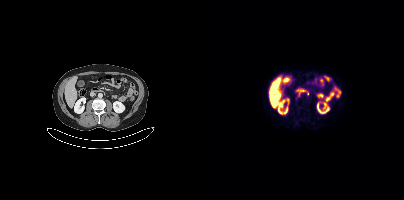
{"modality":"PSMA PET/CT","view":"axial","tracer":"[18F]PSMA-1007","image_size":[404,200],"boxes_on":"pet_panel","coord_format":"x0,y0,x1,y1","lesion_bboxes":[[296,94,300,98]],"small_foci_centers":[[308,93]]}